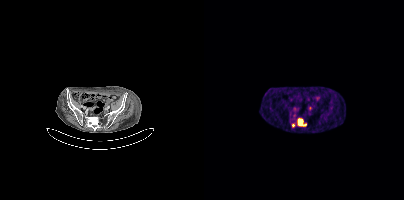
{"modality":"PSMA PET/CT","view":"axial","tracer":"68Ga","image_size":[404,200],"boxes_on":"pet_panel","coord_format":"x0,y0,x1,y1","lesion_bboxes":[[298,119,306,126]],"small_foci_centers":[[310,108],[293,125]]}